modality: PSMA PET/CT | tracer: 18F-PSMA | view: axial
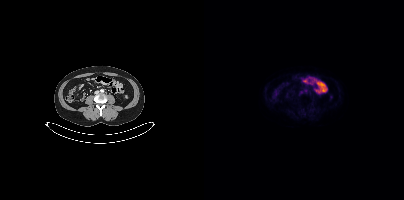
No PSMA-avid tumor lesions on this slice.